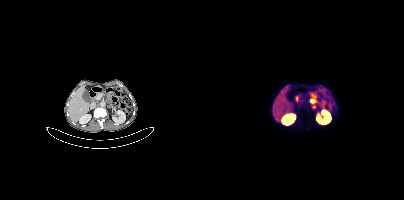
Coordinates are pixels of the whole 404×200 image, on the PET (right) panel. PSMA-avid tumor lesion bounding box (x0, y0)-(x1, y1): (310, 96)-(316, 104).